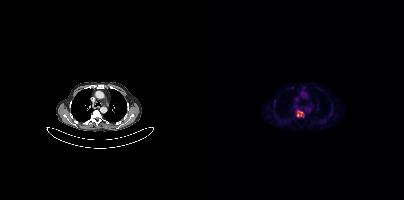
Left: CT. Right: PSMA PET, same axial level, 18F tracer. Acquired on Siemens Biograph mCT Flow 20. Slice 285 of 391.
Coordinates are pixels of the whole 404×200 image, on the PET (right) panel. PSMA-avid tumor lesion bounding boxes:
| # | x0 | y0 | x1 | y1 |
|---|---|---|---|---|
| 1 | 297 | 110 | 303 | 117 |